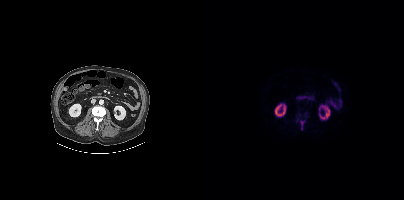
- Two-panel axial: CT | PSMA PET, 18F tracer
- PET matrix 200×200, 4.1 mm in-plane voxel size
Findings: Coordinates are pixels of the whole 404×200 image, on the PET (right) panel. PSMA-avid tumor lesion bounding box (x0, y0)-(x1, y1): (300, 120)-(304, 129).